Two-panel axial: CT | PSMA PET, 18F-PSMA tracer. PET matrix 200×200, 4.1 mm in-plane voxel size.
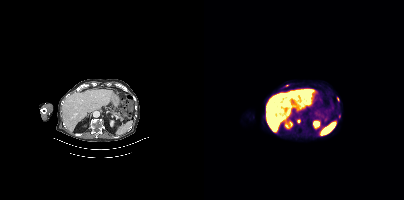
Coordinates are pixels of the whole 404×200 image, on the PET (right) panel. PSMA-avid tumor lesion bounding box (x0, y0)-(x1, y1): (297, 119)-(300, 123). Small PSMA-avid foci (2 to 4 PET voxels across) near (center x, center y): (338, 98); (287, 85); (339, 116).